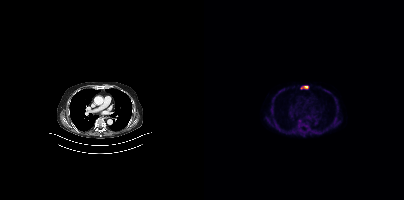
Coordinates are pixels of the whole 404×200 image, on the PET (right) panel. (showing 3 of 5 foci) PSMA-avid tumor lesion bounding boxes (x0,y0,x1,y1): [306,125,310,130] [304,86,308,88]. Small PSMA-avid focus (2 to 4 PET voxels across) near (center x, center y): (299, 120).